Two-panel axial: CT | PSMA PET, 18F-PSMA tracer. Slice position z = -1238 mm. PET matrix 168×168, 4.1 mm in-plane voxel size.
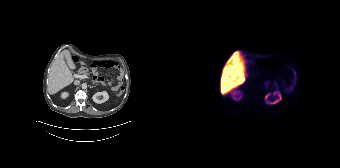
Negative for PSMA-avid disease on this slice.